- Two-panel axial: CT | PSMA PET, 68Ga tracer
- acquired on Siemens Biograph mCT Flow 20
- slice position z = -1599 mm
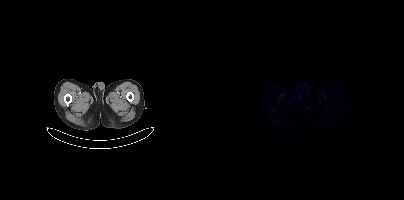
Findings: No PSMA-avid tumor lesions on this slice.